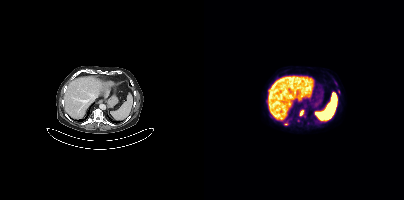
Coordinates are pixels of the whole 404×200 image, on the PET (right) panel. (showing 3 of 4 foci) PSMA-avid tumor lesion bounding box (x1, y1, x2, y2): x1=300 y1=110 x2=303 y2=115. Small PSMA-avid foci (2 to 4 PET voxels across) near (center x, center y): (285, 124) | (335, 83).
modality: PSMA PET/CT | tracer: 18F-PSMA | view: axial | PET matrix: 200×200